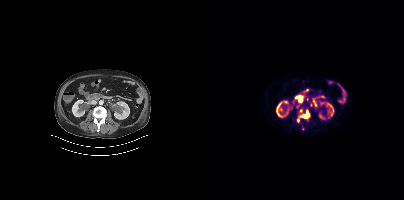
Coordinates are pixels of the whole 404×200 image, on the PET (right) panel. (showing 3 of 5 foci) PSMA-avid tumor lesion bounding box (x0, y0)-(x1, y1): (297, 110)-(309, 122). Small PSMA-avid foci (2 to 4 PET voxels across) near (center x, center y): (301, 100) | (301, 110). Two-panel axial: CT | PSMA PET, 18F tracer.